Paired axial CT (left) and PSMA PET (right), [18F]PSMA-1007 tracer.
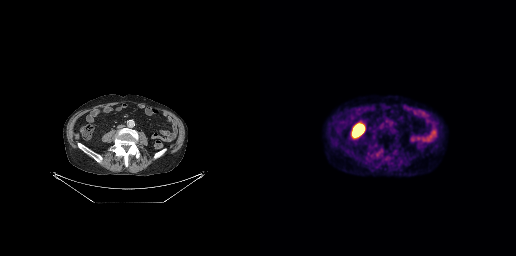
Negative for PSMA-avid disease on this slice.